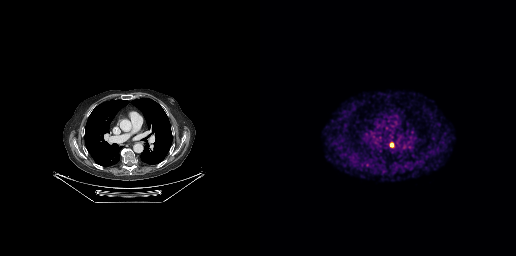
Coordinates are pixels of the whole 516×256 image, on the PET (right) panel. Small PSMA-avid focus (2 to 4 PET voxels across) near (center x, center y): (391, 144). Two-panel axial: CT | PSMA PET, [68Ga]Ga-PSMA-11 tracer. Acquired on GE Discovery 690. Slice 189 of 263. PET matrix 256×256, 2.7 mm in-plane voxel size.